Technique: Left: CT. Right: PSMA PET, same axial level, [68Ga]Ga-PSMA-11 tracer.
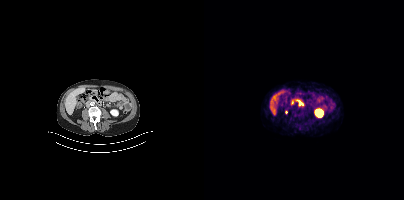
Findings: Coordinates are pixels of the whole 404×200 image, on the PET (right) panel. (showing 1 of 3 foci) Small PSMA-avid focus (2 to 4 PET voxels across) near (center x, center y): (292, 102).